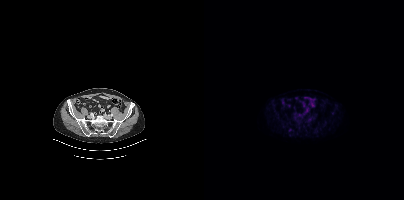
Coordinates are pixels of the whole 404×200 image, on the PET (right) panel. Small PSMA-avid focus (2 to 4 PET voxels across) near (center x, center y): (290, 130). Two-panel axial: CT | PSMA PET, [18F]PSMA-1007 tracer.